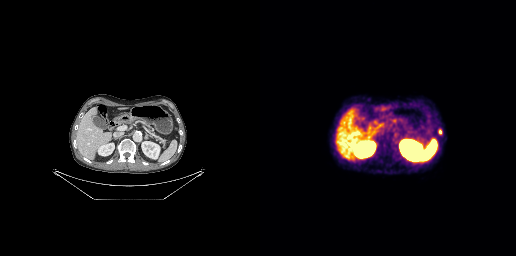
Coordinates are pixels of the whole 516×256 image, on the PET (right) panel. Small PSMA-avid focus (2 to 4 PET voxels across) near (center x, center y): (440, 132). Left: CT. Right: PSMA PET, same axial level, 68Ga-PSMA tracer. PET matrix 256×256, 2.7 mm in-plane voxel size.